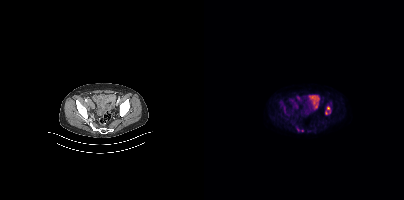
Coordinates are pixels of the whole 404×200 image, on the PET (right) panel. (showing 4 of 7 foci) Small PSMA-avid foci (2 to 4 PET voxels across) near (center x, center y): (328, 107) (326, 112) (298, 129) (302, 130). Paired axial CT (left) and PSMA PET (right), 18F-PSMA tracer. PET matrix 200×200, 4.1 mm in-plane voxel size.